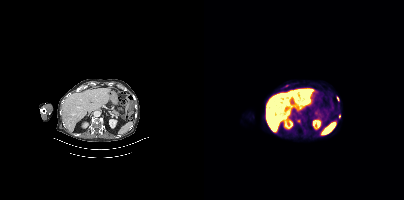
Coordinates are pixels of the whole 404×200 image, on the PET (right) panel. PSMA-avid tumor lesion bounding boxes (x0, y0)-(x1, y1): (337, 96)-(339, 101) | (339, 114)-(340, 118). Small PSMA-avid foci (2 to 4 PET voxels across) near (center x, center y): (298, 121) | (286, 85).